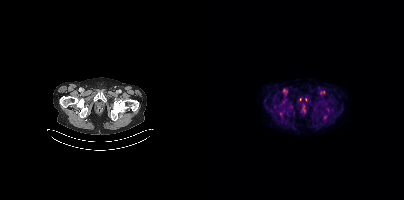
Findings: Only PSMA-avid lesion pieces thinner than 2 PET voxels on this slice (not listed).
- Two-panel axial: CT | PSMA PET, 18F tracer
- acquired on Siemens Biograph mCT Flow 20
- slice position z = -826 mm